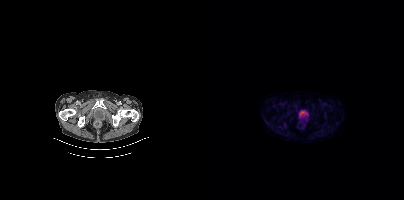
This slice has no annotated PSMA-avid lesion.